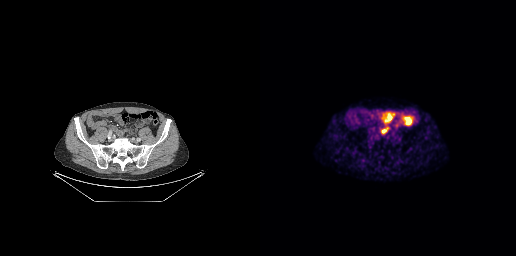
No PSMA-avid tumor lesions on this slice.